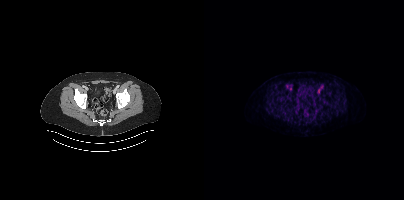
- Left: CT. Right: PSMA PET, same axial level, [18F]PSMA-1007 tracer
Findings: No PSMA-avid tumor lesions on this slice.